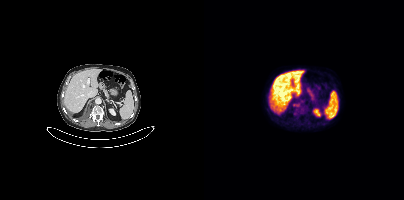
Only PSMA-avid lesion pieces thinner than 2 PET voxels on this slice (not listed).
modality: PSMA PET/CT | tracer: [18F]PSMA-1007 | view: axial | PET matrix: 200×200